- Left: CT. Right: PSMA PET, same axial level, 18F tracer
- a rectangular block over the head has been blanked out for de-identification
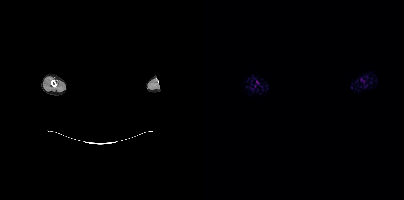
Findings: This slice has no annotated PSMA-avid lesion.